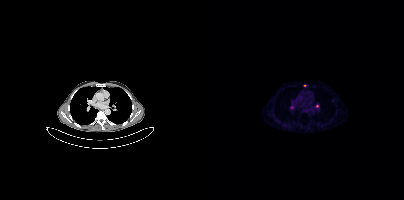
Two-panel axial: CT | PSMA PET, 68Ga tracer. PET matrix 200×200, 4.1 mm in-plane voxel size. Coordinates are pixels of the whole 404×200 image, on the PET (right) panel. Small PSMA-avid foci (2 to 4 PET voxels across) near (center x, center y): (317, 106) | (304, 85) | (291, 107).